Left: CT. Right: PSMA PET, same axial level, 68Ga tracer. Acquired on Siemens Biograph mCT Flow 20.
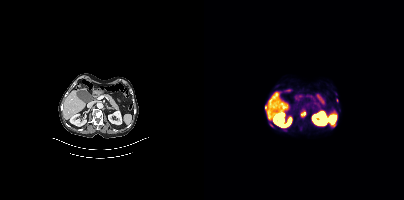
Coordinates are pixels of the whole 404×200 image, on the PET (right) panel. PSMA-avid tumor lesion bounding boxes:
| # | x0 | y0 | x1 | y1 |
|---|---|---|---|---|
| 1 | 301 | 111 | 305 | 116 |
| 2 | 332 | 123 | 335 | 127 |
| 3 | 265 | 105 | 266 | 110 |
Small PSMA-avid focus (2 to 4 PET voxels across) near (center x, center y): (271, 125).